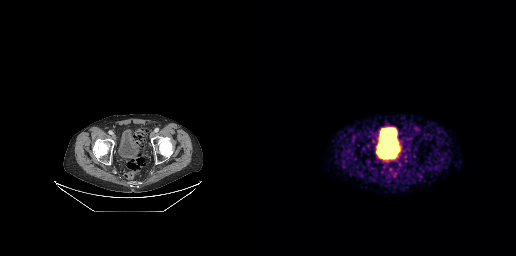
modality: PSMA PET/CT | tracer: 68Ga-PSMA | view: axial
No tumor lesions annotated on this slice.